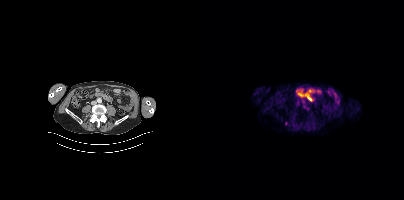
Paired axial CT (left) and PSMA PET (right), 18F-PSMA tracer. Acquired on Siemens Biograph mCT Flow 20. Only PSMA-avid lesion pieces thinner than 2 PET voxels on this slice (not listed).